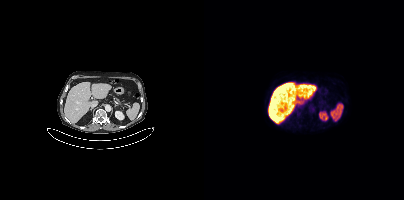
No tumor lesions annotated on this slice.